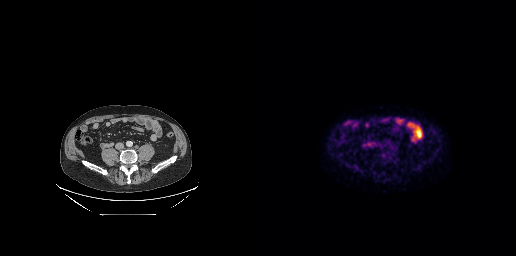
Negative for PSMA-avid disease on this slice. Paired axial CT (left) and PSMA PET (right), 18F tracer. Acquired on GE Discovery 690. Slice 106 of 263.